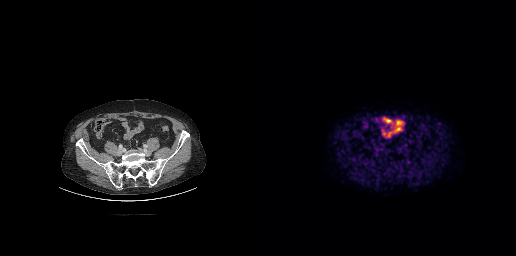
modality: PSMA PET/CT | tracer: [18F]PSMA-1007 | view: axial | PET matrix: 256×256
Negative for PSMA-avid disease on this slice.